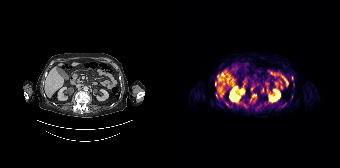
modality: PSMA PET/CT | tracer: 68Ga | view: axial
Coordinates are pixels of the whole 340×168 image, on the PET (right) panel. (showing 4 of 8 foci) PSMA-avid tumor lesion bounding boxes (x0, y0)-(x1, y1): (225, 102)-(228, 106) | (216, 94)-(217, 98). Small PSMA-avid foci (2 to 4 PET voxels across) near (center x, center y): (254, 95) | (217, 75).